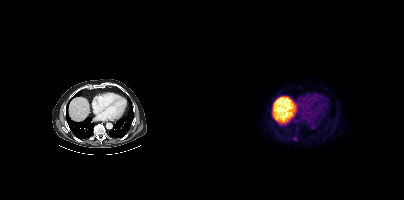
Coordinates are pixels of the whole 404×200 image, on the PET (right) panel. Small PSMA-avid focus (2 to 4 PET voxels across) near (center x, center y): (295, 138).